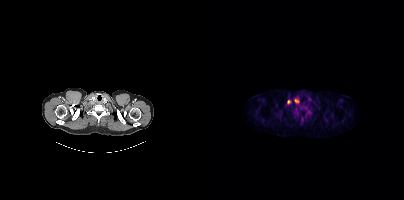
{"modality":"PSMA PET/CT","view":"axial","tracer":"18F-PSMA","image_size":[404,200],"boxes_on":"pet_panel","coord_format":"x0,y0,x1,y1","lesion_bboxes":[[287,100,290,104]],"small_foci_centers":[[296,100]]}